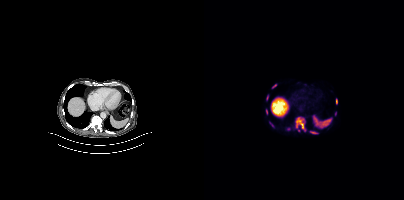
{"modality":"PSMA PET/CT","view":"axial","tracer":"18F","image_size":[404,200],"boxes_on":"pet_panel","coord_format":"x0,y0,x1,y1","partial":true,"lesion_bboxes":[[295,117,305,130],[310,131,317,133],[336,99,337,103],[270,122,273,126]],"small_foci_centers":[[266,111],[274,86],[298,130]]}